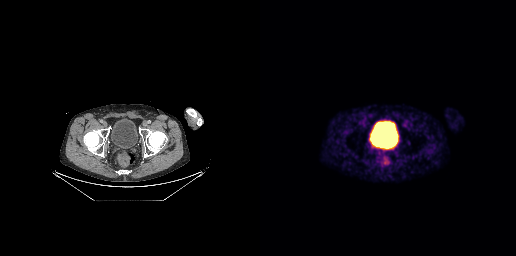
Left: CT. Right: PSMA PET, same axial level, [68Ga]Ga-PSMA-11 tracer. No PSMA-avid tumor lesions on this slice.